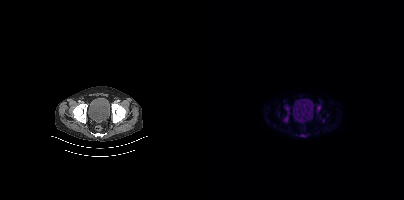
{"modality":"PSMA PET/CT","view":"axial","tracer":"18F-PSMA","image_size":[404,200],"boxes_on":"pet_panel","coord_format":"x0,y0,x1,y1","lesion_bboxes":[[317,105,320,111],[285,106,289,113],[284,116,288,122]],"small_foci_centers":[[323,120]]}